Paired axial CT (left) and PSMA PET (right), 68Ga-PSMA tracer. Acquired on Siemens Biograph 64-4R TruePoint. PET matrix 168×168, 4.1 mm in-plane voxel size.
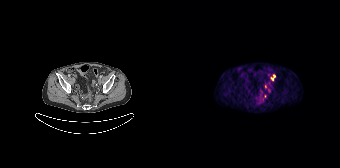
Coordinates are pixels of the whole 340×168 image, on the PET (right) panel. (showing 1 of 3 foci) Small PSMA-avid focus (2 to 4 PET voxels across) near (center x, center y): (272, 78).